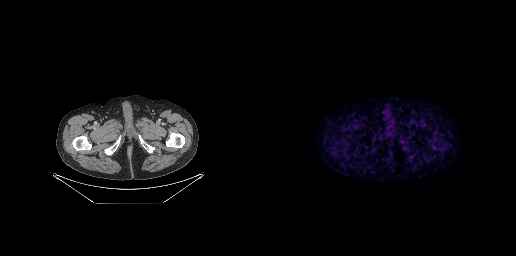
{"image_size":[516,256],"boxes_on":"pet_panel","coord_format":"x0,y0,x1,y1","psma_avid_lesions":false,"modality":"PSMA PET/CT","view":"axial","tracer":"18F-PSMA"}